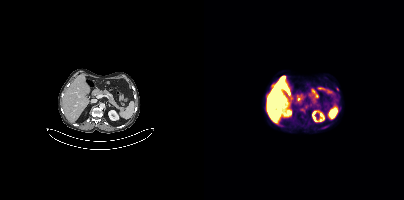
Coordinates are pixels of the whole 404×200 image, on the PET (right) panel. Small PSMA-avid focus (2 to 4 PET voxels across) near (center x, center y): (302, 110).